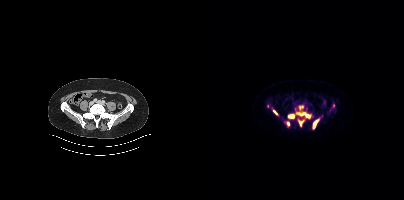
- Paired axial CT (left) and PSMA PET (right), [18F]PSMA-1007 tracer
- PET matrix 200×200, 4.1 mm in-plane voxel size
Findings: Coordinates are pixels of the whole 404×200 image, on the PET (right) panel. (showing 7 of 10 foci) PSMA-avid tumor lesion bounding boxes (x0, y0)-(x1, y1): (296, 112)-(310, 118) / (313, 118)-(319, 128) / (288, 114)-(294, 118) / (299, 120)-(303, 126) / (273, 110)-(277, 114). Small PSMA-avid foci (2 to 4 PET voxels across) near (center x, center y): (288, 123) / (333, 105).